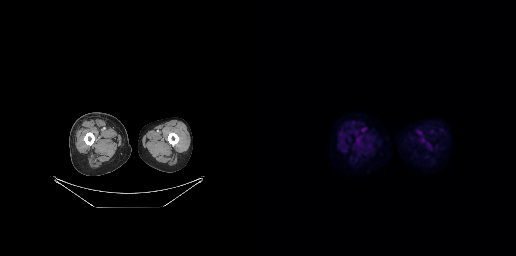
{"modality":"PSMA PET/CT","view":"axial","tracer":"[18F]PSMA-1007","image_size":[516,256],"boxes_on":"pet_panel","coord_format":"x0,y0,x1,y1","psma_avid_lesions":false}